modality: PSMA PET/CT | tracer: [18F]PSMA-1007 | view: axial | PET matrix: 200×200
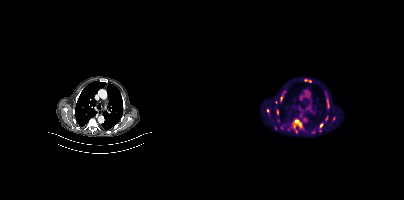
Coordinates are pixels of the whole 404×200 image, on the PET (right) panel. (showing 10 of 11 foci) PSMA-avid tumor lesion bounding boxes (x1, y1, x2, y2): x1=292 y1=119 x2=301 y2=129 / x1=280 y1=90 x2=286 y2=97 / x1=266 y1=109 x2=269 y2=113 / x1=276 y1=109 x2=278 y2=115 / x1=327 y1=102 x2=328 y2=108. Small PSMA-avid foci (2 to 4 PET voxels across) near (center x, center y): (312, 131) / (276, 127) / (276, 102) / (277, 120) / (280, 101).